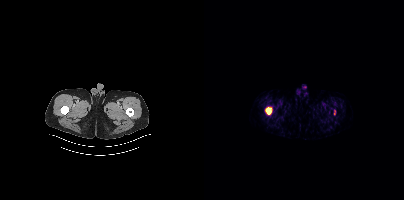
Findings: Coordinates are pixels of the whole 404×200 image, on the PET (right) panel. PSMA-avid tumor lesion bounding box (x0,y0,x1,y1): [266,107,271,114].
Technique: Paired axial CT (left) and PSMA PET (right), 18F tracer. acquired on Siemens Biograph mCT Flow 20.